Technique: Paired axial CT (left) and PSMA PET (right), 18F-PSMA tracer. acquired on Siemens Biograph mCT Flow 20.
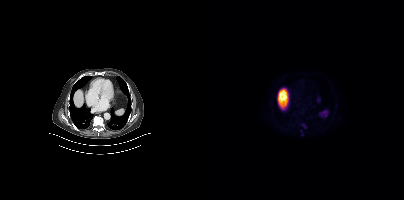
Findings: Coordinates are pixels of the whole 404×200 image, on the PET (right) panel. PSMA-avid tumor lesion bounding boxes (x0,y0,x1,y1): [301,123,306,127], [299,129,303,134].